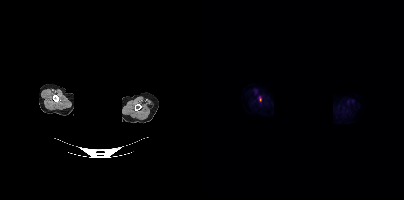
Any black rectangle over the head is a privacy mask, not anatomy. Two-panel axial: CT | PSMA PET, 18F-PSMA tracer. Acquired on Siemens Biograph mCT Flow 20. Slice position z = -208 mm. PET matrix 200×200, 4.1 mm in-plane voxel size. Coordinates are pixels of the whole 404×200 image, on the PET (right) panel. PSMA-avid tumor lesion bounding box (x0,y0,x1,y1): [259,97,261,101].